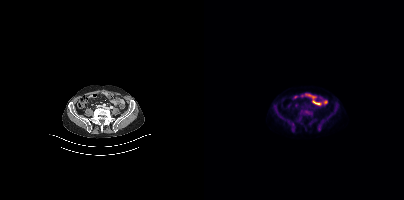
{"modality":"PSMA PET/CT","view":"axial","tracer":"18F-PSMA","image_size":[404,200],"boxes_on":"pet_panel","coord_format":"x0,y0,x1,y1","psma_avid_lesions":false}